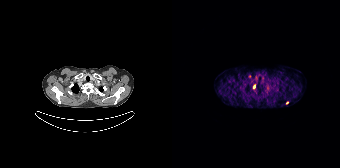
- Left: CT. Right: PSMA PET, same axial level, 68Ga tracer
- slice 164 of 195
- PET matrix 168×168, 4.1 mm in-plane voxel size
Findings: Coordinates are pixels of the whole 340×168 image, on the PET (right) panel. Small PSMA-avid foci (2 to 4 PET voxels across) near (center x, center y): (254, 86) (287, 102).